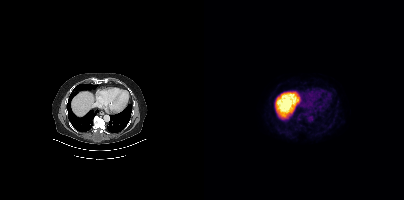
- Two-panel axial: CT | PSMA PET, 18F tracer
- slice 271 of 444
- PET matrix 200×200, 4.1 mm in-plane voxel size
Findings: This slice has no annotated PSMA-avid lesion.